Paired axial CT (left) and PSMA PET (right), 68Ga-PSMA tracer. Acquired on Siemens Biograph mCT Flow 20. Slice position z = -1386 mm. PET matrix 200×200, 4.1 mm in-plane voxel size.
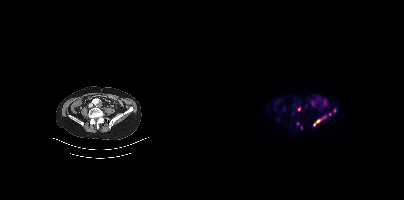
Coordinates are pixels of the whole 404×200 image, on the PET (right) panel. PSMA-avid tumor lesion bounding boxes:
| # | x0 | y0 | x1 | y1 |
|---|---|---|---|---|
| 1 | 315 | 119 | 321 | 124 |
| 2 | 334 | 108 | 336 | 112 |
Small PSMA-avid foci (2 to 4 PET voxels across) near (center x, center y): (330, 114); (301, 127); (297, 123); (298, 109); (324, 117).